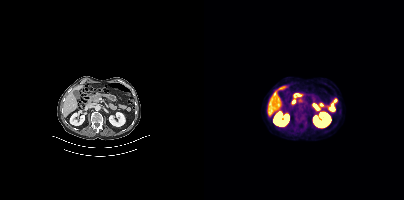
Technique: Paired axial CT (left) and PSMA PET (right), 18F tracer.
Findings: Negative for PSMA-avid disease on this slice.